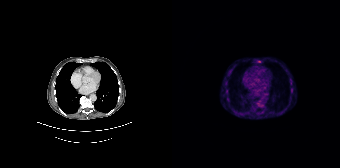
modality: PSMA PET/CT | tracer: 68Ga | view: axial
Coordinates are pixels of the whole 340×168 image, on the PET (right) panel. (showing 3 of 7 foci) PSMA-avid tumor lesion bounding box (x0, y0)-(x1, y1): (258, 102)-(263, 106). Small PSMA-avid foci (2 to 4 PET voxels across) near (center x, center y): (259, 61) / (262, 111).